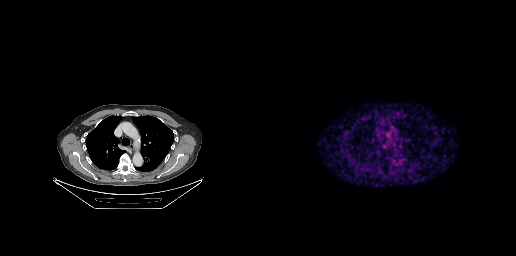
No tumor lesions annotated on this slice.